Left: CT. Right: PSMA PET, same axial level, [18F]PSMA-1007 tracer. Acquired on Siemens Biograph mCT Flow 20.
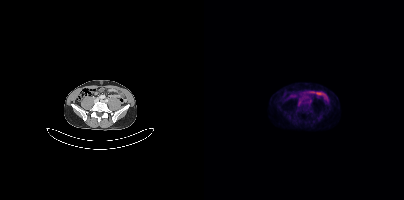
Coordinates are pixels of the whole 404×200 image, on the PET (right) panel. PSMA-avid tumor lesion bounding boxes:
| # | x0 | y0 | x1 | y1 |
|---|---|---|---|---|
| 1 | 309 | 110 | 313 | 112 |